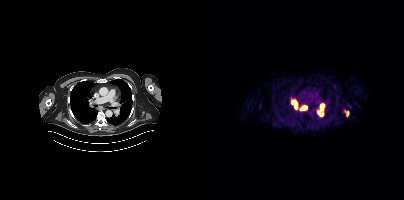
Coordinates are pixels of the whole 404×200 image, on the PET (right) panel. (showing 5 of 6 foci) PSMA-avid tumor lesion bounding boxes (x0, y0)-(x1, y1): (292, 100)-(297, 109); (318, 108)-(323, 115); (300, 106)-(306, 110); (344, 110)-(348, 115). Small PSMA-avid focus (2 to 4 PET voxels across) near (center x, center y): (321, 105).